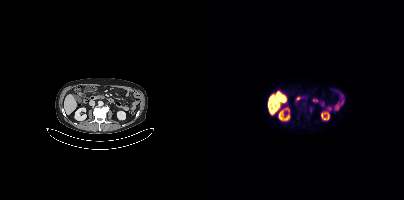
Coordinates are pixels of the whole 404×200 image, on the PET (right) panel. Small PSMA-avid focus (2 to 4 PET voxels across) near (center x, center y): (310, 110).